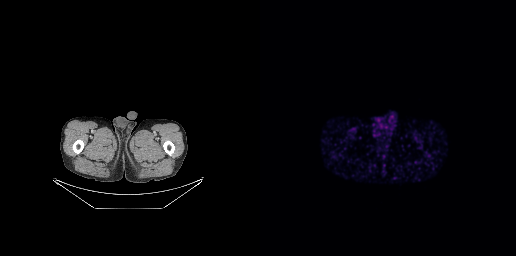
Paired axial CT (left) and PSMA PET (right), 68Ga-PSMA tracer. PET matrix 256×256, 2.7 mm in-plane voxel size. This slice has no annotated PSMA-avid lesion.